Left: CT. Right: PSMA PET, same axial level, [18F]PSMA-1007 tracer.
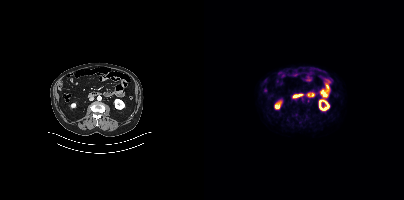
No PSMA-avid tumor lesions on this slice.